- Paired axial CT (left) and PSMA PET (right), [18F]PSMA-1007 tracer
- PET matrix 200×200, 4.1 mm in-plane voxel size
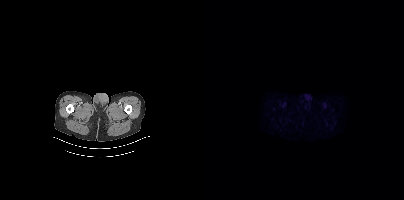
Findings: Negative for PSMA-avid disease on this slice.